- Left: CT. Right: PSMA PET, same axial level, 68Ga-PSMA tracer
- slice position z = -1102 mm
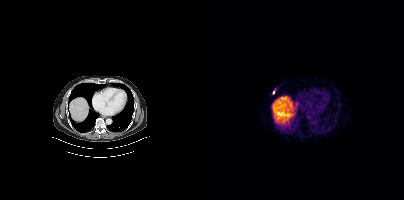
Findings: Coordinates are pixels of the whole 404×200 image, on the PET (right) panel. Small PSMA-avid focus (2 to 4 PET voxels across) near (center x, center y): (273, 92).